- Paired axial CT (left) and PSMA PET (right), 68Ga-PSMA tracer
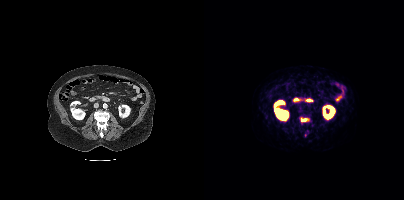
Findings: Coordinates are pixels of the whole 404×200 image, on the PET (right) panel. (showing 1 of 2 foci) PSMA-avid tumor lesion bounding box (x0,y0,x1,y1): [301,117,309,122].